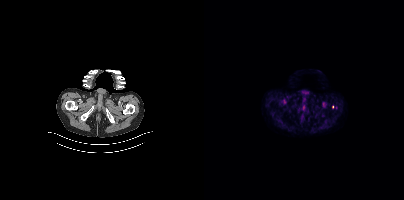
{"image_size":[404,200],"boxes_on":"pet_panel","coord_format":"x0,y0,x1,y1","lesion_bboxes":[],"small_foci_centers":[[332,106]],"modality":"PSMA PET/CT","view":"axial","tracer":"18F-PSMA"}